Paired axial CT (left) and PSMA PET (right), 18F tracer.
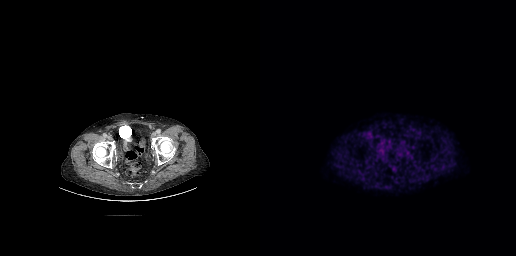
No PSMA-avid tumor lesions on this slice.